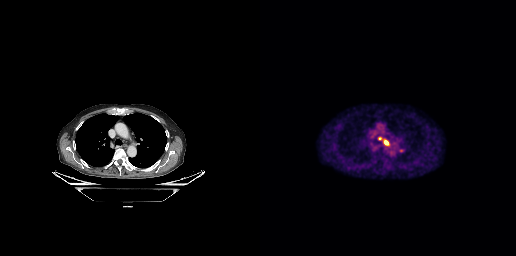
Coordinates are pixels of the whole 516×256 image, on the PET (right) panel. PSMA-avid tumor lesion bounding box (x1, y1, x2, y2): x1=384 y1=140 x2=388 y2=145. Small PSMA-avid focus (2 to 4 PET voxels across) near (center x, center y): (380, 138).
modality: PSMA PET/CT | tracer: 18F-PSMA | view: axial